modality: PSMA PET/CT | tracer: 18F-PSMA | view: axial
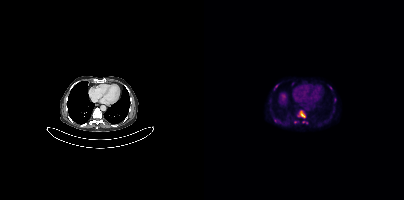
Coordinates are pixels of the whole 404×200 image, on the PET (right) panel. (showing 5 of 7 foci) PSMA-avid tumor lesion bounding boxes (x0, y0)-(x1, y1): (298, 110)-(305, 117); (274, 119)-(280, 122). Small PSMA-avid foci (2 to 4 PET voxels across) near (center x, center y): (303, 121); (295, 121); (276, 85).